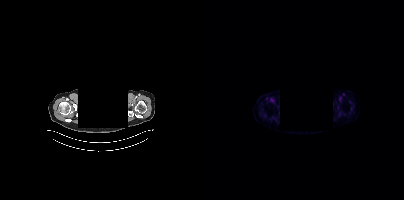
Technique: Paired axial CT (left) and PSMA PET (right), 18F-PSMA tracer. acquired on Siemens Biograph mCT Flow 20. PET matrix 200×200, 4.1 mm in-plane voxel size.
Note: Head region blanked for anonymization (face removed).
Findings: No tumor lesions annotated on this slice.